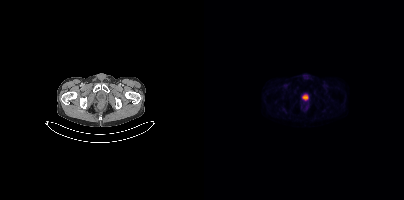
{"modality":"PSMA PET/CT","view":"axial","tracer":"18F-PSMA","image_size":[404,200],"boxes_on":"pet_panel","coord_format":"x0,y0,x1,y1","psma_avid_lesions":false}